Left: CT. Right: PSMA PET, same axial level, 68Ga-PSMA tracer. Slice position z = -1626 mm. PET matrix 200×200, 4.1 mm in-plane voxel size.
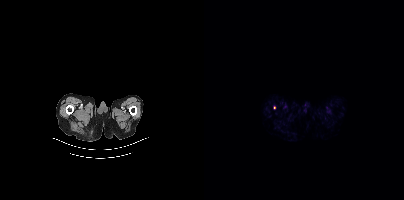
Coordinates are pixels of the whole 404×200 image, on the PET (right) panel. Small PSMA-avid focus (2 to 4 PET voxels across) near (center x, center y): (274, 107).